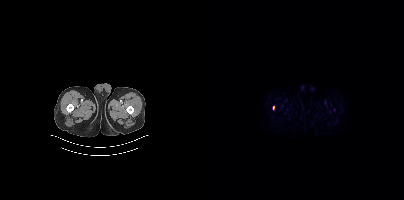
- Left: CT. Right: PSMA PET, same axial level, 18F-PSMA tracer
- slice 27 of 444
- PET matrix 200×200, 4.1 mm in-plane voxel size
Findings: Coordinates are pixels of the whole 404×200 image, on the PET (right) panel. Small PSMA-avid focus (2 to 4 PET voxels across) near (center x, center y): (273, 107).